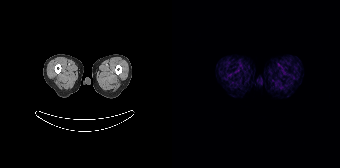
modality: PSMA PET/CT | tracer: [68Ga]Ga-PSMA-11 | view: axial | PET matrix: 168×168
Negative for PSMA-avid disease on this slice.